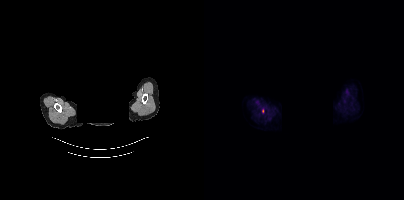
{"image_size":[404,200],"boxes_on":"pet_panel","coord_format":"x0,y0,x1,y1","lesion_bboxes":[],"small_foci_centers":[[262,110]],"modality":"PSMA PET/CT","view":"axial","tracer":"18F-PSMA","deidentification":"head region blacked out before release"}